Paired axial CT (left) and PSMA PET (right), 18F-PSMA tracer. Acquired on Siemens Biograph mCT Flow 20. PET matrix 200×200, 4.1 mm in-plane voxel size.
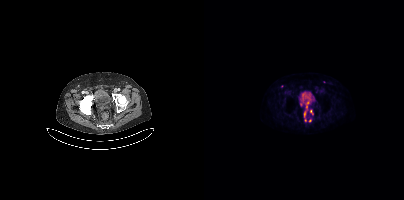
Coordinates are pixels of the whole 404×200 image, on the PET (right) panel. PSMA-avid tumor lesion bounding boxes (partial; 2 more foci not listed):
| # | x0 | y0 | x1 | y1 |
|---|---|---|---|---|
| 1 | 304 | 112 | 305 | 116 |
Small PSMA-avid foci (2 to 4 PET voxels across) near (center x, center y): (310, 111); (309, 120).